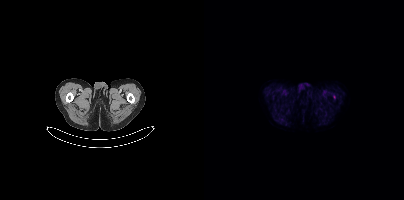
Technique: Left: CT. Right: PSMA PET, same axial level, 18F-PSMA tracer. acquired on Siemens Biograph mCT Flow 20.
Findings: No tumor lesions annotated on this slice.